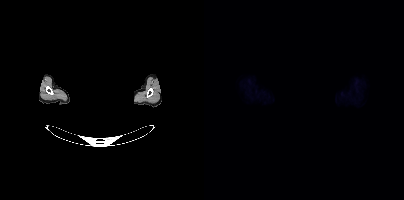
No PSMA-avid tumor lesions on this slice.
redaction: rectangular block over head set to black | modality: PSMA PET/CT | tracer: 18F-PSMA | view: axial | PET matrix: 200×200